- Two-panel axial: CT | PSMA PET, 18F-PSMA tracer
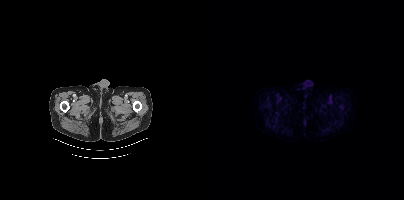
Findings: No tumor lesions annotated on this slice.